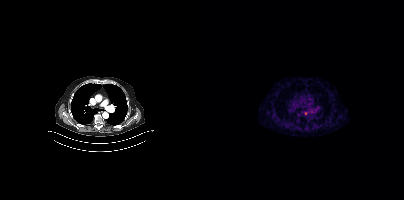
{"modality":"PSMA PET/CT","view":"axial","tracer":"68Ga","image_size":[404,200],"boxes_on":"pet_panel","coord_format":"x0,y0,x1,y1","lesion_bboxes":[],"small_foci_centers":[[305,113]]}